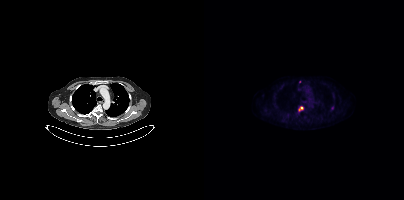
- Paired axial CT (left) and PSMA PET (right), 18F tracer
- slice position z = 254 mm
Findings: Coordinates are pixels of the whole 404×200 image, on the PET (right) panel. PSMA-avid tumor lesion bounding box (x0,y0,x1,y1): [298,106,303,111]. Small PSMA-avid focus (2 to 4 PET voxels across) near (center x, center y): (300, 82).